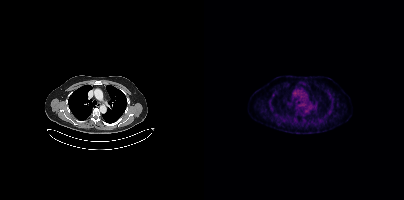
modality: PSMA PET/CT | tracer: [18F]PSMA-1007 | view: axial
This slice has no annotated PSMA-avid lesion.